Paired axial CT (left) and PSMA PET (right), [18F]PSMA-1007 tracer. Slice position z = -770 mm. PET matrix 200×200, 4.1 mm in-plane voxel size. A rectangle over the head was blacked out to remove identifiable facial features.
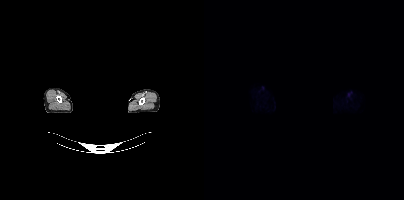
This slice has no annotated PSMA-avid lesion.